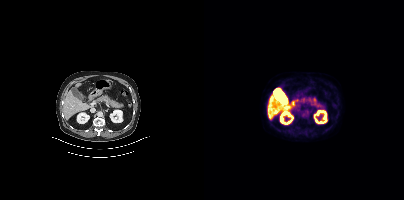
- Two-panel axial: CT | PSMA PET, [18F]PSMA-1007 tracer
- PET matrix 200×200, 4.1 mm in-plane voxel size
Findings: No tumor lesions annotated on this slice.